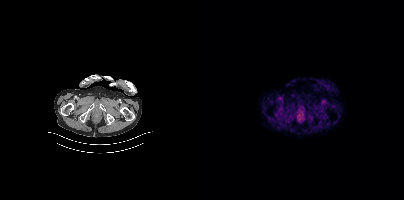
{"modality":"PSMA PET/CT","view":"axial","tracer":"18F-PSMA","image_size":[404,200],"boxes_on":"pet_panel","coord_format":"x0,y0,x1,y1","psma_avid_lesions":false}